Paired axial CT (left) and PSMA PET (right), 18F-PSMA tracer. Acquired on Siemens Biograph mCT Flow 20. Slice position z = -384 mm.
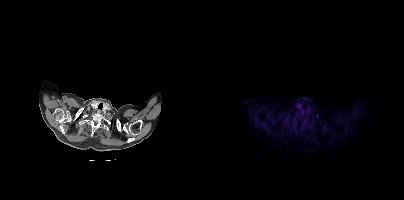
Only PSMA-avid lesion pieces thinner than 2 PET voxels on this slice (not listed).